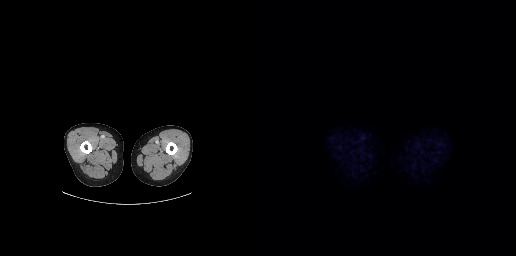
modality: PSMA PET/CT | tracer: 18F-PSMA | view: axial | PET matrix: 256×256
No tumor lesions annotated on this slice.